Left: CT. Right: PSMA PET, same axial level, [68Ga]Ga-PSMA-11 tracer.
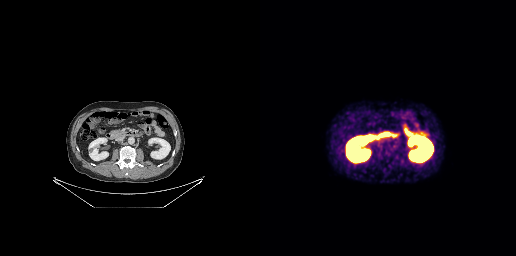
No tumor lesions annotated on this slice.